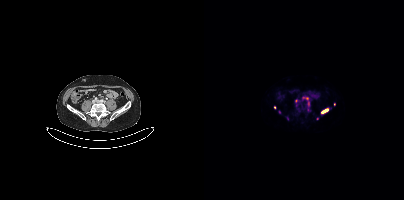
Findings: Coordinates are pixels of the whole 404×200 image, on the PET (right) panel. (showing 7 of 10 foci) PSMA-avid tumor lesion bounding boxes (x1, y1, x2, y2): x1=303 y1=97 x2=309 y2=104 / x1=307 y1=107 x2=310 y2=111 / x1=322 y1=109 x2=327 y2=113. Small PSMA-avid foci (2 to 4 PET voxels across) near (center x, center y): (279, 112) / (287, 118) / (317, 118) / (274, 107).
Technique: Left: CT. Right: PSMA PET, same axial level, [68Ga]Ga-PSMA-11 tracer. acquired on Siemens Biograph mCT Flow 20. PET matrix 200×200, 4.1 mm in-plane voxel size.